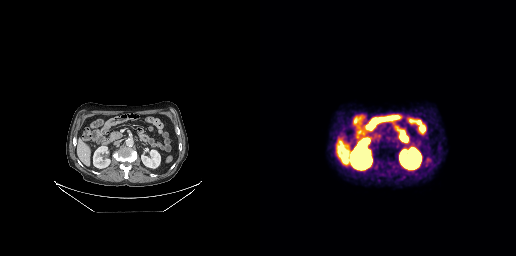
Negative for PSMA-avid disease on this slice.
modality: PSMA PET/CT | tracer: 68Ga | view: axial | PET matrix: 256×256